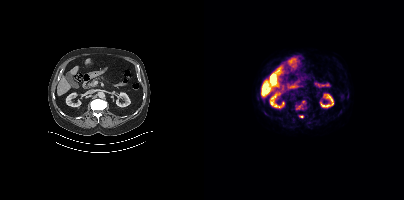
Coordinates are pixels of the whole 404×200 image, on the PET (right) panel. PSMA-avid tumor lesion bounding boxes (partial; 1 more focus not listed):
| # | x0 | y0 | x1 | y1 |
|---|---|---|---|---|
| 1 | 299 | 115 | 303 | 117 |
Small PSMA-avid foci (2 to 4 PET voxels across) near (center x, center y): (299, 106); (303, 102).
Two-panel axial: CT | PSMA PET, 18F tracer. PET matrix 200×200, 4.1 mm in-plane voxel size.